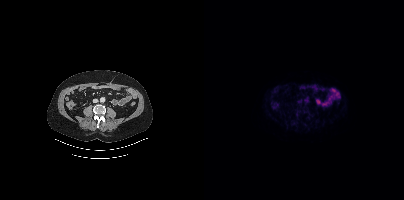
Paired axial CT (left) and PSMA PET (right), 18F-PSMA tracer. Slice position z = -816 mm. Negative for PSMA-avid disease on this slice.